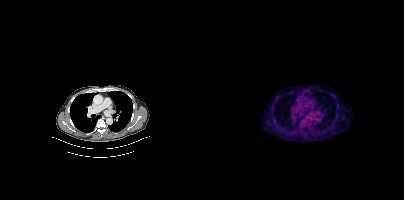
{"modality":"PSMA PET/CT","view":"axial","tracer":"18F-PSMA","image_size":[404,200],"boxes_on":"pet_panel","coord_format":"x0,y0,x1,y1","psma_avid_lesions":false}